- Left: CT. Right: PSMA PET, same axial level, [18F]PSMA-1007 tracer
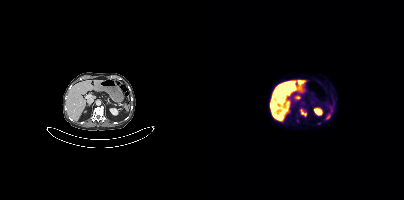
Findings: Coordinates are pixels of the whole 404×200 image, on the PET (right) panel. PSMA-avid tumor lesion bounding box (x0,y0,x1,y1): [301,109,306,116].